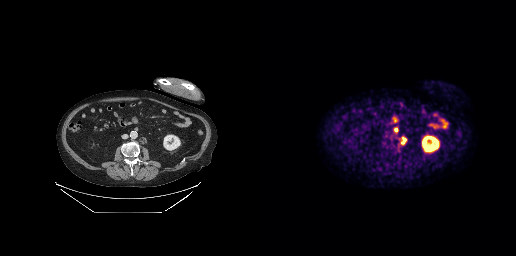
{"modality":"PSMA PET/CT","view":"axial","tracer":"18F","image_size":[516,256],"boxes_on":"pet_panel","coord_format":"x0,y0,x1,y1","lesion_bboxes":[[401,136,406,144]],"small_foci_centers":[[395,129]]}